- Left: CT. Right: PSMA PET, same axial level, 18F-PSMA tracer
- acquired on Siemens Biograph mCT Flow 20
- slice 301 of 425
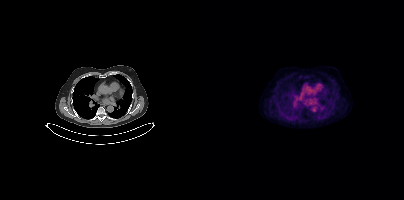
Findings: No PSMA-avid tumor lesions on this slice.